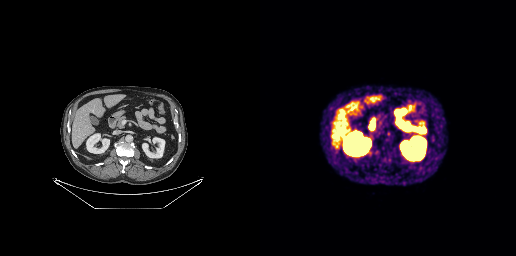
Findings: No tumor lesions annotated on this slice.
- Left: CT. Right: PSMA PET, same axial level, 68Ga tracer
- slice position z = -583 mm
- PET matrix 256×256, 2.7 mm in-plane voxel size